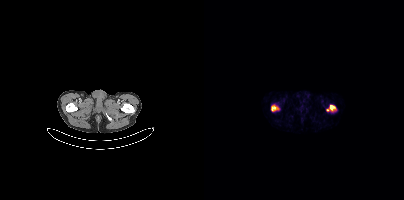
Coordinates are pixels of the whole 404×200 image, on the PET (right) panel. PSMA-avid tumor lesion bounding boxes (x1, y1, x2, y2): x1=271 y1=106 x2=278 y2=110 / x1=330 y1=105 x2=335 y2=110. Small PSMA-avid focus (2 to 4 PET voxels across) near (center x, center y): (327, 109).